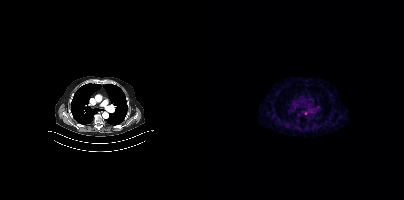
Paired axial CT (left) and PSMA PET (right), 68Ga-PSMA tracer. Coordinates are pixels of the whole 404×200 image, on the PET (right) panel. PSMA-avid tumor lesion bounding box (x0, y0)-(x1, y1): (304, 112)-(308, 114).